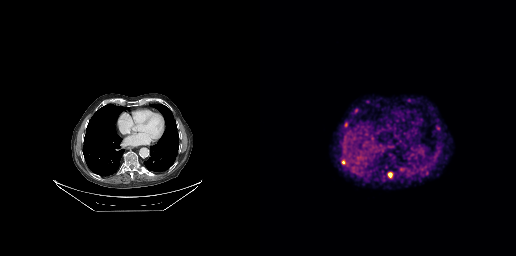
Findings: Coordinates are pixels of the whole 516×256 image, on the PET (right) panel. PSMA-avid tumor lesion bounding boxes (x1, y1, x2, y2): x1=388 y1=172 x2=392 y2=178 / x1=436 y1=126 x2=440 y2=130 / x1=341 y1=160 x2=345 y2=164 / x1=345 y1=122 x2=347 y2=126. Small PSMA-avid foci (2 to 4 PET voxels across) near (center x, center y): (356, 110) / (367, 101).
Technique: Paired axial CT (left) and PSMA PET (right), 68Ga-PSMA tracer. PET matrix 256×256, 2.7 mm in-plane voxel size.